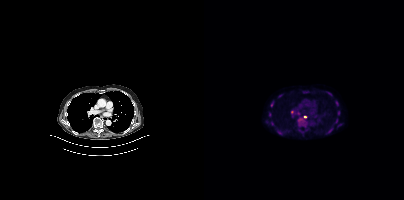
Findings: Coordinates are pixels of the whole 404×200 image, on the PET (right) panel. PSMA-avid tumor lesion bounding boxes (x0, y0)-(x1, y1): (335, 101)-(338, 106) / (337, 111)-(340, 115) / (271, 102)-(273, 106). Small PSMA-avid foci (2 to 4 PET voxels across) near (center x, center y): (292, 112) / (330, 94) / (269, 114) / (305, 116) / (336, 119) / (272, 123).
- Two-panel axial: CT | PSMA PET, 18F tracer
- PET matrix 200×200, 4.1 mm in-plane voxel size